- Paired axial CT (left) and PSMA PET (right), 18F tracer
- acquired on Siemens Biograph mCT Flow 20
- PET matrix 200×200, 4.1 mm in-plane voxel size
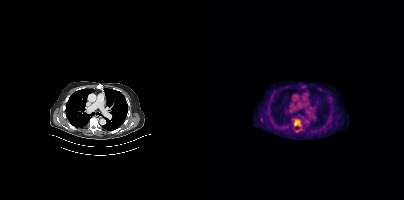
Findings: Coordinates are pixels of the whole 404×200 image, on the PET (right) panel. Small PSMA-avid focus (2 to 4 PET voxels across) near (center x, center y): (295, 123).